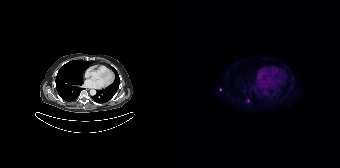
Two-panel axial: CT | PSMA PET, [18F]PSMA-1007 tracer. Acquired on Siemens Biograph 64-4R TruePoint. PET matrix 168×168, 4.1 mm in-plane voxel size. Only PSMA-avid lesion pieces thinner than 2 PET voxels on this slice (not listed).